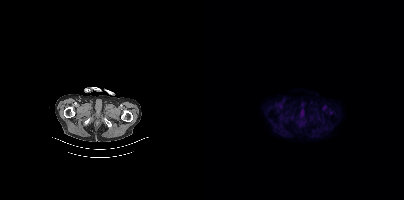
- Paired axial CT (left) and PSMA PET (right), 18F tracer
- slice position z = -310 mm
- PET matrix 200×200, 4.1 mm in-plane voxel size
Findings: No PSMA-avid tumor lesions on this slice.